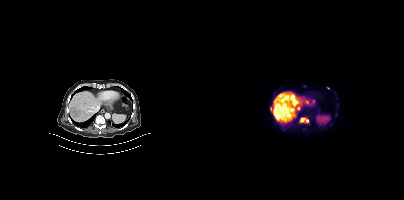
{"image_size":[404,200],"boxes_on":"pet_panel","coord_format":"x0,y0,x1,y1","lesion_bboxes":[[300,117,305,121]],"small_foci_centers":[[307,120],[271,109],[328,88]],"modality":"PSMA PET/CT","view":"axial","tracer":"18F"}